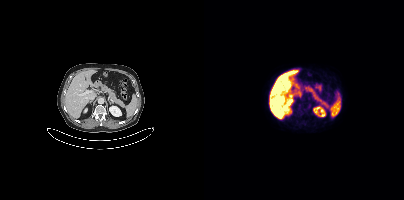
- Two-panel axial: CT | PSMA PET, 18F-PSMA tracer
- PET matrix 200×200, 4.1 mm in-plane voxel size
Findings: Coordinates are pixels of the whole 404×200 image, on the PET (right) panel. Small PSMA-avid focus (2 to 4 PET voxels across) near (center x, center y): (309, 106).